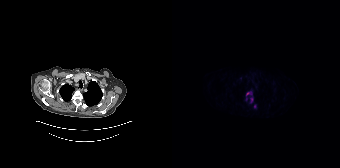
modality: PSMA PET/CT | tracer: 18F | view: axial
Coordinates are pixels of the whole 340×168 image, on the PET (right) panel. PSMA-avid tumor lesion bounding boxes (x0, y0)-(x1, y1): (246, 91)-(252, 96) | (250, 97)-(253, 102). Small PSMA-avid foci (2 to 4 PET voxels across) near (center x, center y): (254, 106) | (246, 99).